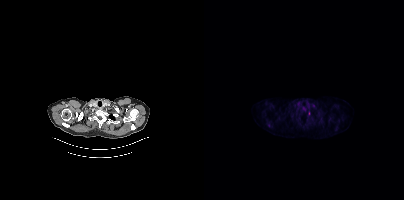
{"modality":"PSMA PET/CT","view":"axial","tracer":"18F-PSMA","image_size":[404,200],"boxes_on":"pet_panel","coord_format":"x0,y0,x1,y1","partial":true,"lesion_bboxes":[]}